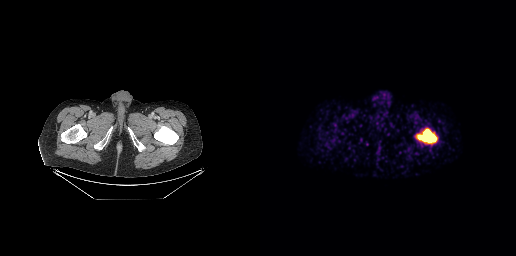
modality: PSMA PET/CT | tracer: 68Ga | view: axial | PET matrix: 256×256
Coordinates are pixels of the whole 516×256 image, on the PET (right) panel. PSMA-avid tumor lesion bounding box (x1, y1, x2, y2): x1=416 y1=128 x2=437 y2=143.